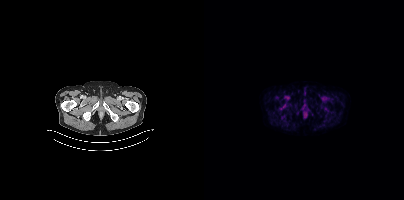
modality: PSMA PET/CT | tracer: 18F | view: axial | PET matrix: 200×200
Coordinates are pixels of the whole 404×200 image, on the PET (right) panel. PSMA-avid tumor lesion bounding box (x1, y1, x2, y2): x1=279 y1=104 x2=284 y2=108. Small PSMA-avid focus (2 to 4 PET voxels across) near (center x, center y): (277, 97).